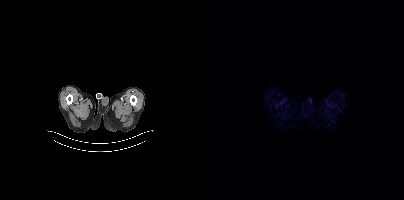
modality: PSMA PET/CT | tracer: 18F-PSMA | view: axial | PET matrix: 200×200
No PSMA-avid tumor lesions on this slice.